Left: CT. Right: PSMA PET, same axial level, [18F]PSMA-1007 tracer. Acquired on Siemens Biograph mCT Flow 20. Slice position z = -945 mm. PET matrix 200×200, 4.1 mm in-plane voxel size.
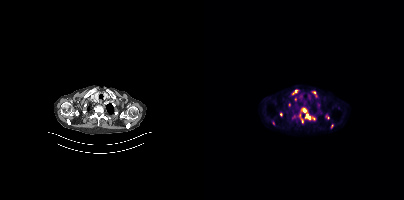
Coordinates are pixels of the whole 404×200 image, on the PET (right) panel. PSMA-avid tumor lesion bounding boxes (x0, y0)-(x1, y1): (297, 107)-(315, 123) | (292, 89)-(298, 94) | (312, 91)-(317, 97) | (271, 120)-(275, 125) | (280, 112)-(282, 116). Small PSMA-avid foci (2 to 4 PET voxels across) near (center x, center y): (332, 125) | (289, 104) | (328, 117).